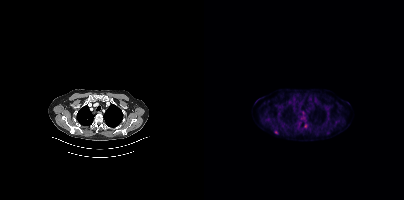
Findings: Coordinates are pixels of the whole 404×200 image, on the PET (right) panel. Small PSMA-avid foci (2 to 4 PET voxels across) near (center x, center y): (275, 131) / (305, 126).
Technique: Two-panel axial: CT | PSMA PET, [18F]PSMA-1007 tracer. slice position z = 421 mm. PET matrix 200×200, 4.1 mm in-plane voxel size.